deidentification: head region blacked out before release | modality: PSMA PET/CT | tracer: [18F]PSMA-1007 | view: axial
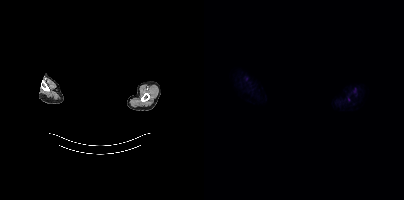
Coordinates are pixels of the whole 404×200 image, on the PET (right) panel. Small PSMA-avid focus (2 to 4 PET voxels across) near (center x, center y): (348, 99).